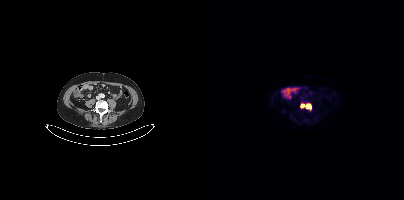
{"modality":"PSMA PET/CT","view":"axial","tracer":"18F","image_size":[404,200],"boxes_on":"pet_panel","coord_format":"x0,y0,x1,y1","lesion_bboxes":[[306,104,311,109]],"small_foci_centers":[[302,105]]}